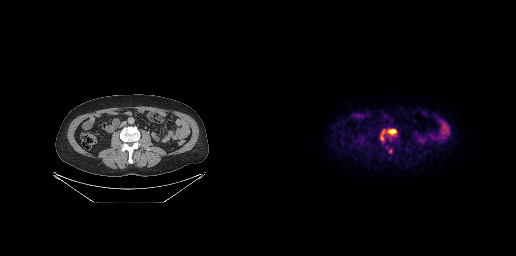
Coordinates are pixels of the whole 516×256 image, on the PET (right) panel. PSMA-avid tumor lesion bounding box (x0, y0)-(x1, y1): (380, 128)-(396, 141). Small PSMA-avid focus (2 to 4 PET voxels across) near (center x, center y): (390, 151).